Technique: Paired axial CT (left) and PSMA PET (right), [18F]PSMA-1007 tracer. slice 63 of 423. PET matrix 200×200, 4.1 mm in-plane voxel size.
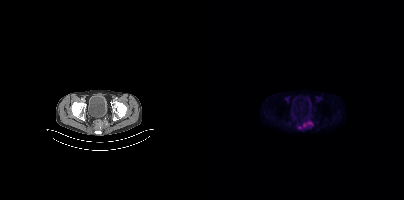
Findings: Coordinates are pixels of the whole 404×200 image, on the PET (right) panel. PSMA-avid tumor lesion bounding box (x0, y0)-(x1, y1): (307, 122)-(312, 125). Small PSMA-avid foci (2 to 4 PET voxels across) near (center x, center y): (298, 127) | (304, 125).